Two-panel axial: CT | PSMA PET, 18F tracer. Acquired on Siemens Biograph mCT Flow 20. Slice position z = -1128 mm. PET matrix 200×200, 4.1 mm in-plane voxel size.
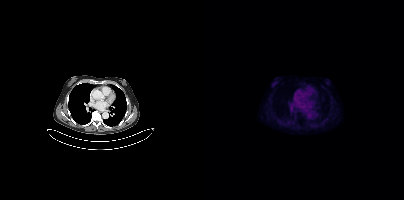
Negative for PSMA-avid disease on this slice.